Two-panel axial: CT | PSMA PET, [18F]PSMA-1007 tracer. Acquired on Siemens Biograph mCT Flow 20. Slice position z = -994 mm.
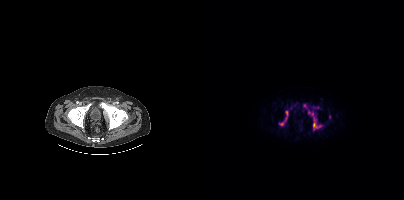
Coordinates are pixels of the whole 404×200 image, on the PET (right) panel. PSMA-avid tumor lesion bounding boxes (partial; 1 more focus not listed):
| # | x0 | y0 | x1 | y1 |
|---|---|---|---|---|
| 1 | 279 | 110 | 288 | 125 |
| 2 | 313 | 118 | 322 | 128 |
| 3 | 308 | 109 | 313 | 116 |
| 4 | 314 | 106 | 318 | 109 |
| 5 | 303 | 103 | 306 | 108 |
Small PSMA-avid foci (2 to 4 PET voxels across) near (center x, center y): (291, 108); (329, 116).